Paired axial CT (left) and PSMA PET (right), 18F-PSMA tracer. Acquired on Siemens Biograph mCT Flow 20. Slice position z = -1132 mm. PET matrix 200×200, 4.1 mm in-plane voxel size.
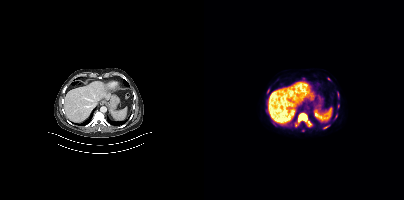
Coordinates are pixels of the whole 404×200 image, on the PET (right) panel. PSMA-avid tumor lesion bounding boxes (partial; 1 more focus not listed):
| # | x0 | y0 | x1 | y1 |
|---|---|---|---|---|
| 1 | 295 | 114 | 311 | 126 |
| 2 | 323 | 125 | 329 | 128 |
Small PSMA-avid foci (2 to 4 PET voxels across) near (center x, center y): (268, 91); (338, 105); (335, 117); (328, 78).